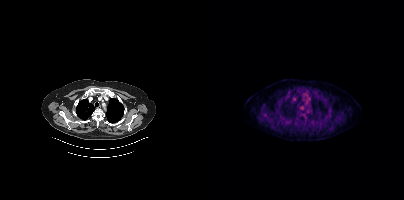
- Left: CT. Right: PSMA PET, same axial level, [18F]PSMA-1007 tracer
- slice 343 of 438
Findings: No tumor lesions annotated on this slice.